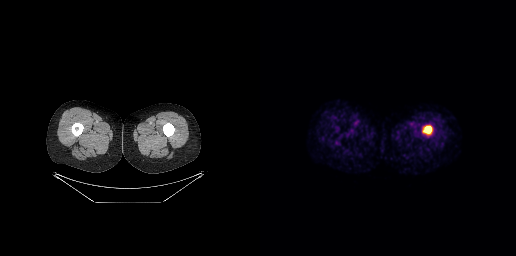
Technique: Left: CT. Right: PSMA PET, same axial level, [68Ga]Ga-PSMA-11 tracer. acquired on GE Discovery 690. slice position z = -1078 mm. PET matrix 256×256, 2.7 mm in-plane voxel size.
Findings: Coordinates are pixels of the whole 516×256 image, on the PET (right) panel. PSMA-avid tumor lesion bounding box (x0, y0)-(x1, y1): (423, 126)-(431, 133).